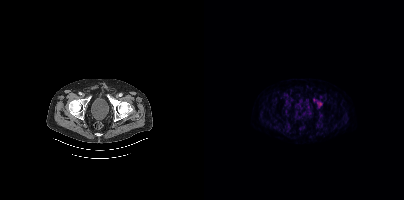
Findings: Only PSMA-avid lesion pieces thinner than 2 PET voxels on this slice (not listed).
Technique: Paired axial CT (left) and PSMA PET (right), 18F tracer. slice 88 of 454.